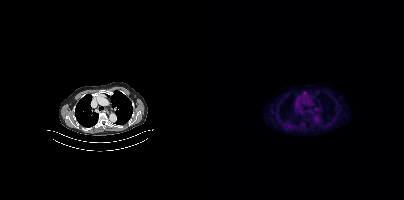
{"image_size":[404,200],"boxes_on":"pet_panel","coord_format":"x0,y0,x1,y1","psma_avid_lesions":false,"modality":"PSMA PET/CT","view":"axial","tracer":"18F"}